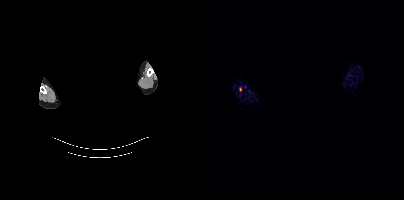
modality: PSMA PET/CT | tracer: 18F-PSMA | view: axial | redaction: head region blacked out before release
This slice has no annotated PSMA-avid lesion.